Paired axial CT (left) and PSMA PET (right), 68Ga tracer. Acquired on Siemens Biograph 64-4R TruePoint. Slice position z = -350 mm. PET matrix 168×168, 4.1 mm in-plane voxel size.
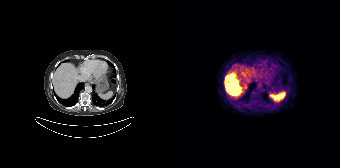
Coordinates are pixels of the whole 340×168 image, on the PET (right) panel. PSMA-avid tumor lesion bounding box (x0,y0,x1,y1): [225,74,241,95].